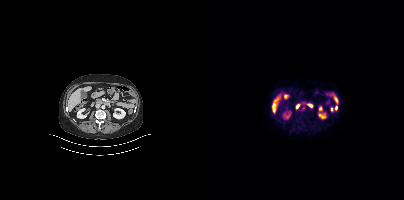
Left: CT. Right: PSMA PET, same axial level, [18F]PSMA-1007 tracer. Only PSMA-avid lesion pieces thinner than 2 PET voxels on this slice (not listed).